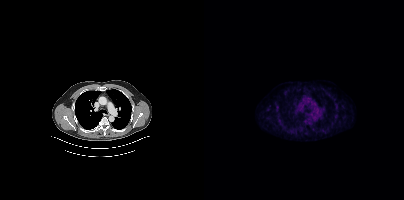
No PSMA-avid tumor lesions on this slice.